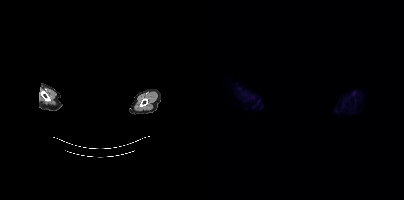
{"modality":"PSMA PET/CT","view":"axial","tracer":"18F","image_size":[404,200],"boxes_on":"pet_panel","coord_format":"x0,y0,x1,y1","psma_avid_lesions":false,"de-identification":"head region blacked out before release"}